- head region blanked for anonymization (face removed)
- Left: CT. Right: PSMA PET, same axial level, 18F tracer
- acquired on Siemens Biograph mCT Flow 20
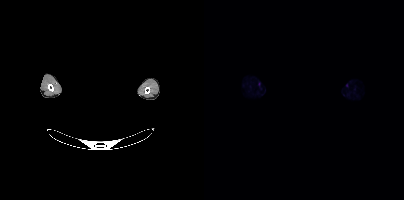
Findings: Negative for PSMA-avid disease on this slice.